Two-panel axial: CT | PSMA PET, [18F]PSMA-1007 tracer. Acquired on Siemens Biograph mCT Flow 20. Slice position z = -816 mm.
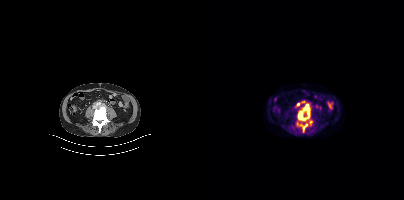
Coordinates are pixels of the whole 404×200 image, on the PET (right) panel. PSMA-avid tumor lesion bounding boxes (x0,y0,x1,y1): [298,104,309,120]; [300,124,307,131]. Small PSMA-avid foci (2 to 4 PET voxels across) near (center x, center y): (298, 104); (310, 121).